- Paired axial CT (left) and PSMA PET (right), 18F tracer
- acquired on GE Discovery 690
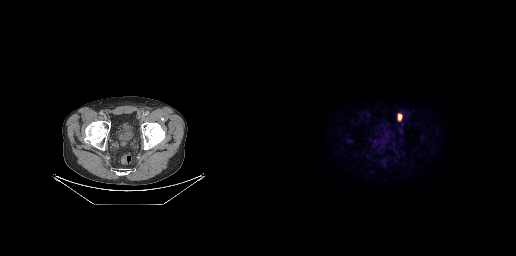
Findings: Coordinates are pixels of the whole 516×256 image, on the PET (right) panel. PSMA-avid tumor lesion bounding box (x0, y0)-(x1, y1): (398, 113)-(402, 120).